- Paired axial CT (left) and PSMA PET (right), [18F]PSMA-1007 tracer
- slice position z = -668 mm
- PET matrix 200×200, 4.1 mm in-plane voxel size
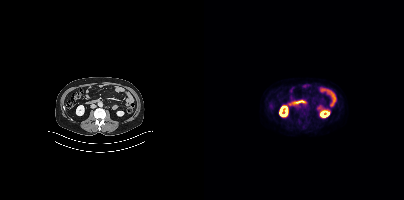
Findings: This slice has no annotated PSMA-avid lesion.